Technique: Two-panel axial: CT | PSMA PET, [18F]PSMA-1007 tracer. PET matrix 200×200, 4.1 mm in-plane voxel size.
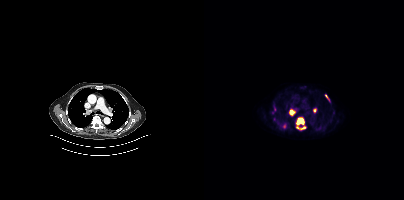
Findings: Coordinates are pixels of the whole 404×200 image, on the PET (right) panel. (showing 8 of 9 foci) PSMA-avid tumor lesion bounding boxes (x0, y0)-(x1, y1): (296, 117)-(304, 124) / (289, 110)-(295, 115) / (296, 126)-(305, 129) / (313, 108)-(316, 112) / (325, 94)-(329, 100). Small PSMA-avid foci (2 to 4 PET voxels across) near (center x, center y): (274, 108) / (272, 112) / (284, 126).